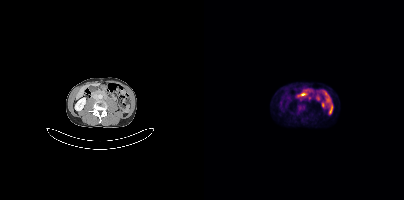
Technique: Paired axial CT (left) and PSMA PET (right), 18F-PSMA tracer. PET matrix 200×200, 4.1 mm in-plane voxel size.
Findings: Coordinates are pixels of the whole 404×200 image, on the PET (right) panel. PSMA-avid tumor lesion bounding box (x0, y0)-(x1, y1): (298, 105)-(303, 110).